Two-panel axial: CT | PSMA PET, [18F]PSMA-1007 tracer.
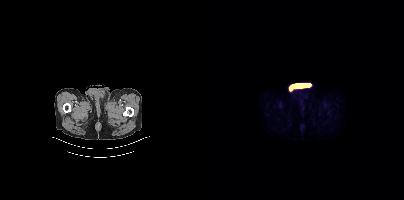
This slice has no annotated PSMA-avid lesion.